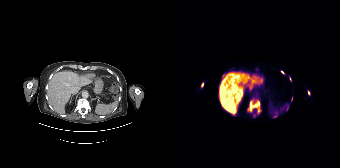
modality: PSMA PET/CT | tracer: 18F-PSMA | view: axial
Coordinates are pixels of the whole 340×168 image, on the PET (right) panel. (showing 7 of 8 foci) PSMA-avid tumor lesion bounding boxes (x0,y0,x1,y1): [247,99,261,114] [201,82,203,87] [308,90,310,95] [281,70,284,74] [289,77,291,81]. Small PSMA-avid foci (2 to 4 PET voxels across) near (center x, center y): (291, 98) (223, 74).